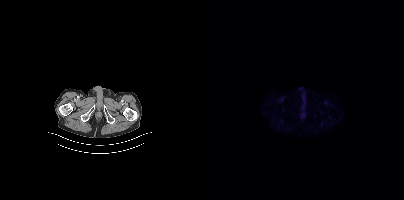
This slice has no annotated PSMA-avid lesion.